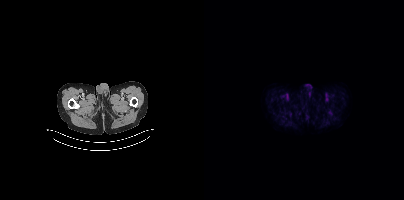
Paired axial CT (left) and PSMA PET (right), [18F]PSMA-1007 tracer. Acquired on Siemens Biograph mCT Flow 20. No tumor lesions annotated on this slice.